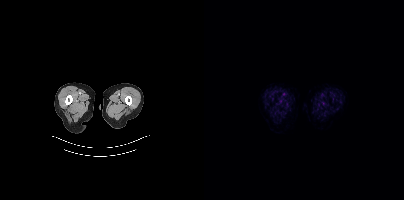
{"modality":"PSMA PET/CT","view":"axial","tracer":"18F-PSMA","image_size":[404,200],"boxes_on":"pet_panel","coord_format":"x0,y0,x1,y1","psma_avid_lesions":false}